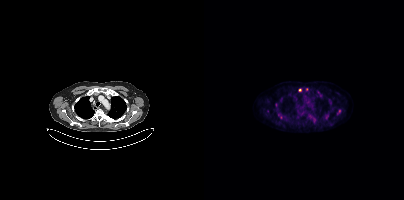
{"modality":"PSMA PET/CT","view":"axial","tracer":"[18F]PSMA-1007","image_size":[404,200],"boxes_on":"pet_panel","coord_format":"x0,y0,x1,y1","partial":true,"lesion_bboxes":[],"small_foci_centers":[[300,90]]}